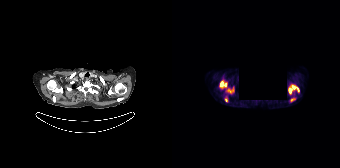
{"modality":"PSMA PET/CT","view":"axial","tracer":"68Ga-PSMA","image_size":[340,168],"boxes_on":"pet_panel","coord_format":"x0,y0,x1,y1","de-identification":"black rectangle is a privacy mask","lesion_bboxes":[[288,84,299,94],[219,80,227,88],[226,87,234,93],[290,98,295,101]],"small_foci_centers":[[226,99]]}